- Left: CT. Right: PSMA PET, same axial level, 18F tracer
- acquired on Siemens Biograph mCT Flow 20
- slice 157 of 427
- PET matrix 200×200, 4.1 mm in-plane voxel size
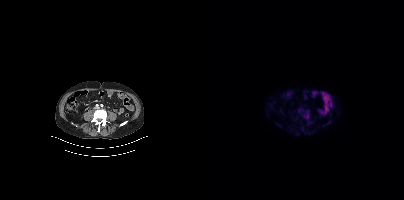
Findings: Coordinates are pixels of the whole 404×200 image, on the PET (right) panel. Small PSMA-avid focus (2 to 4 PET voxels across) near (center x, center y): (329, 122).